Technique: Left: CT. Right: PSMA PET, same axial level, 18F tracer.
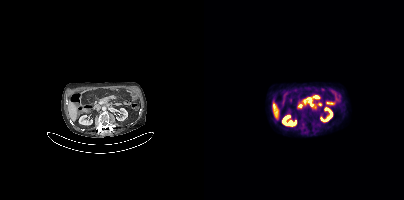
Findings: Coordinates are pixels of the whole 404×200 image, on the PET (right) panel. PSMA-avid tumor lesion bounding box (x0,y0,x1,y1): [303,95,320,104].